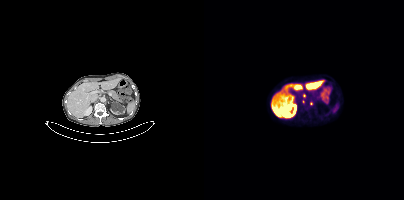
{"modality":"PSMA PET/CT","view":"axial","tracer":"[18F]PSMA-1007","image_size":[404,200],"boxes_on":"pet_panel","coord_format":"x0,y0,x1,y1","lesion_bboxes":[],"small_foci_centers":[[304,95]]}